An anonymization step blacked out a rectangle over the head in this scan. Paired axial CT (left) and PSMA PET (right), 18F-PSMA tracer.
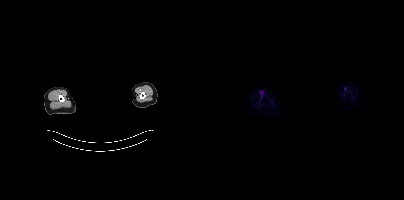
This slice has no annotated PSMA-avid lesion.